Two-panel axial: CT | PSMA PET, 18F-PSMA tracer. PET matrix 256×256, 2.7 mm in-plane voxel size.
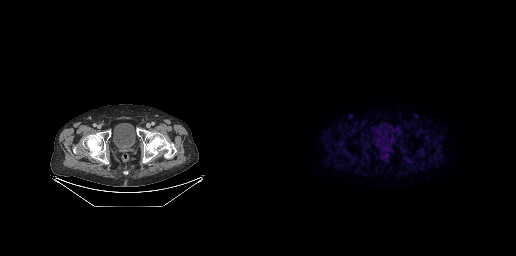
This slice has no annotated PSMA-avid lesion.